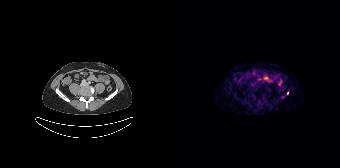
{"modality":"PSMA PET/CT","view":"axial","tracer":"[68Ga]Ga-PSMA-11","image_size":[340,168],"boxes_on":"pet_panel","coord_format":"x0,y0,x1,y1","partial":true,"lesion_bboxes":[],"small_foci_centers":[[287,92]]}